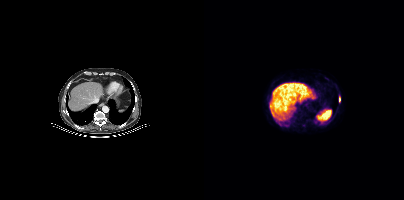
Technique: Two-panel axial: CT | PSMA PET, 18F-PSMA tracer.
Findings: Coordinates are pixels of the whole 404×200 image, on the PET (right) panel. PSMA-avid tumor lesion bounding box (x1, y1, x2, y2): x1=339 y1=97 x2=340 y2=101.